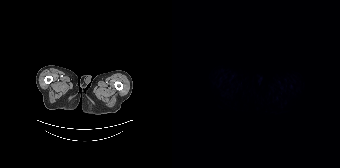
Findings: No PSMA-avid tumor lesions on this slice.
Technique: Paired axial CT (left) and PSMA PET (right), [18F]PSMA-1007 tracer.